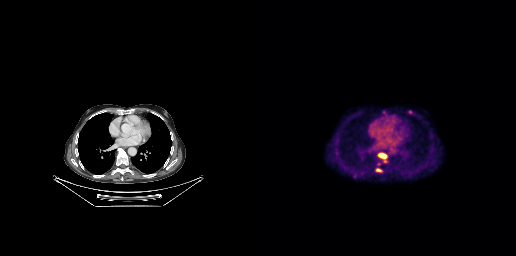
Technique: Two-panel axial: CT | PSMA PET, 18F tracer. acquired on GE Discovery 690. slice 173 of 263. PET matrix 256×256, 2.7 mm in-plane voxel size.
Findings: Coordinates are pixels of the whole 516×256 image, on the PET (right) panel. (showing 2 of 3 foci) PSMA-avid tumor lesion bounding boxes (x0, y0)-(x1, y1): (375, 168)-(382, 172) | (379, 154)-(386, 157).